modality: PSMA PET/CT | tracer: 68Ga-PSMA | view: axial
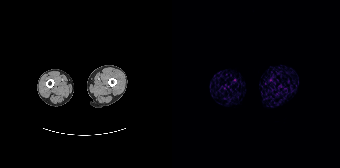
No tumor lesions annotated on this slice.